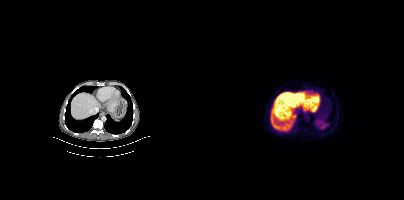
- Two-panel axial: CT | PSMA PET, [18F]PSMA-1007 tracer
- slice 258 of 435
- PET matrix 200×200, 4.1 mm in-plane voxel size
Findings: Negative for PSMA-avid disease on this slice.